- Paired axial CT (left) and PSMA PET (right), 68Ga-PSMA tracer
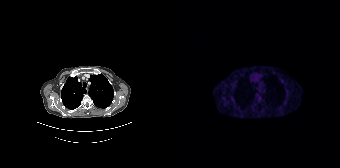
Findings: Coordinates are pixels of the whole 340×168 image, on the PET (right) panel. Small PSMA-avid focus (2 to 4 PET voxels across) near (center x, center y): (232, 98).